modality: PSMA PET/CT | tracer: 68Ga-PSMA | view: axial
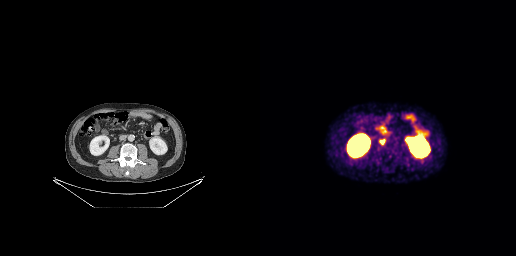
Coordinates are pixels of the whole 516×256 image, on the PET (right) panel. PSMA-avid tumor lesion bounding box (x0,y0,x1,y1): [379,139,385,144].